- Two-panel axial: CT | PSMA PET, 18F tracer
- acquired on Siemens Biograph mCT Flow 20
- slice 93 of 395
- PET matrix 200×200, 4.1 mm in-plane voxel size
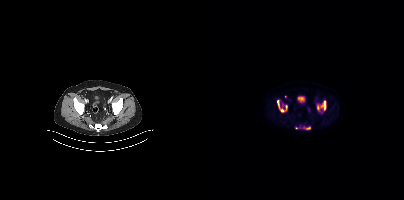
Findings: Coordinates are pixels of the whole 404×200 image, on the PET (right) panel. PSMA-avid tumor lesion bounding boxes (x1, y1, x2, y2): x1=317 y1=100 x2=326 y2=111 | x1=277 y1=100 x2=287 y2=112 | x1=305 y1=127 x2=310 y2=129. Small PSMA-avid foci (2 to 4 PET voxels across) near (center x, center y): (285, 96) | (296, 127).